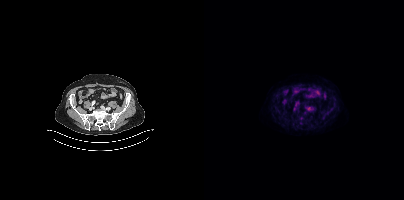
Paired axial CT (left) and PSMA PET (right), 18F tracer. Slice position z = -1588 mm. Coordinates are pixels of the whole 404×200 image, on the PET (right) panel. PSMA-avid tumor lesion bounding box (x0, y0)-(x1, y1): (299, 116)-(303, 120).